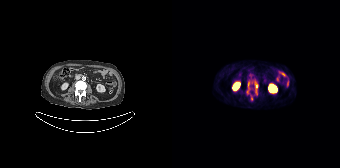
Technique: Paired axial CT (left) and PSMA PET (right), 68Ga tracer. acquired on Siemens Biograph 64-4R TruePoint.
Findings: Coordinates are pixels of the whole 340×168 image, on the PET (right) panel. PSMA-avid tumor lesion bounding boxes (x0, y0)-(x1, y1): (255, 81)-(258, 94); (248, 82)-(249, 87). Small PSMA-avid foci (2 to 4 PET voxels across) near (center x, center y): (247, 92); (251, 98).